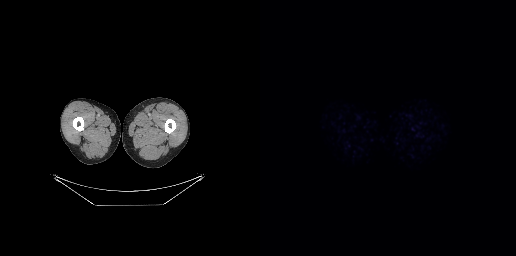
Findings: No tumor lesions annotated on this slice.
Technique: Paired axial CT (left) and PSMA PET (right), 18F-PSMA tracer. PET matrix 256×256, 2.7 mm in-plane voxel size.